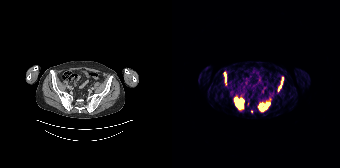
Coordinates are pixels of the whole 340×168 image, on the PET (right) panel. PSMA-avid tumor lesion bounding boxes (x1, y1, x2, y2): x1=234 y1=99 x2=243 y2=108 | x1=258 y1=103 x2=269 y2=110 | x1=278 y1=79 x2=283 y2=91 | x1=225 y1=78 x2=226 y2=82. Small PSMA-avid foci (2 to 4 PET voxels across) near (center x, center y): (251, 111) | (225, 75).